Technique: Left: CT. Right: PSMA PET, same axial level, 68Ga tracer.
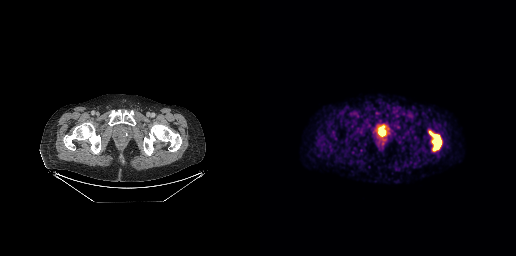
Findings: Coordinates are pixels of the whole 516×256 image, on the PET (right) panel. PSMA-avid tumor lesion bounding box (x0, y0)-(x1, y1): (429, 131)-(441, 150).